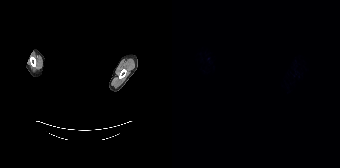
{"modality":"PSMA PET/CT","view":"axial","tracer":"[18F]PSMA-1007","image_size":[340,168],"boxes_on":"pet_panel","coord_format":"x0,y0,x1,y1","redaction":"head region blanked (face removed)","psma_avid_lesions":false}